modality: PSMA PET/CT | tracer: [18F]PSMA-1007 | view: axial | PET matrix: 200×200
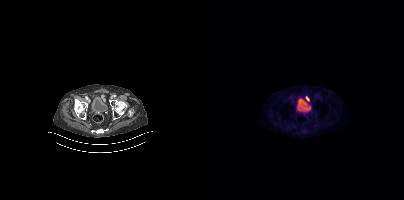
No tumor lesions annotated on this slice.